Paired axial CT (left) and PSMA PET (right), 18F tracer. PET matrix 200×200, 4.1 mm in-plane voxel size.
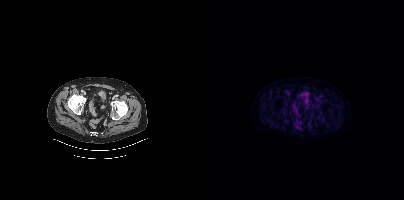
Negative for PSMA-avid disease on this slice.